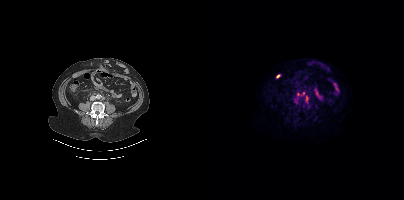
Technique: Two-panel axial: CT | PSMA PET, [18F]PSMA-1007 tracer.
Findings: Coordinates are pixels of the whole 404×200 image, on the PET (right) panel. PSMA-avid tumor lesion bounding box (x0, y0)-(x1, y1): (297, 91)-(305, 97).